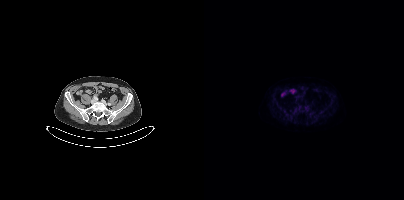
Only PSMA-avid lesion pieces thinner than 2 PET voxels on this slice (not listed).
modality: PSMA PET/CT | tracer: 18F-PSMA | view: axial | PET matrix: 200×200